- Left: CT. Right: PSMA PET, same axial level, 68Ga tracer
- acquired on GE Discovery 690
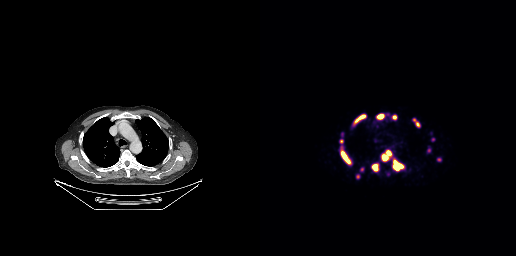
Findings: Coordinates are pixels of the whole 516×256 image, on the PET (right) panel. PSMA-avid tumor lesion bounding boxes (x0,y0,x1,y1): [394,161,402,169]; [341,151,349,163]; [412,118,419,126]; [355,115,364,122]; [372,165,377,170]; [378,114,383,118]; [437,157,441,161]; [392,115,396,119]; [387,150,390,154]. Small PSMA-avid foci (2 to 4 PET voxels across) near (center x, center y): (384, 157); (433, 139); (341, 141); (357, 176).